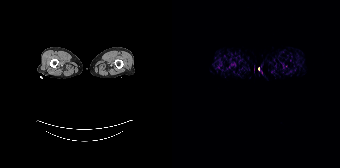
Findings: No tumor lesions annotated on this slice.
- Paired axial CT (left) and PSMA PET (right), 68Ga-PSMA tracer
- PET matrix 168×168, 4.1 mm in-plane voxel size